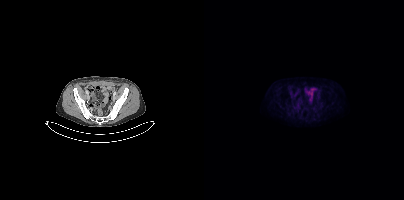
This slice has no annotated PSMA-avid lesion.